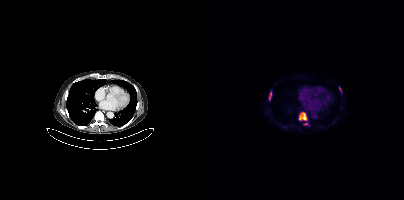
{"modality":"PSMA PET/CT","view":"axial","tracer":"18F-PSMA","image_size":[404,200],"boxes_on":"pet_panel","coord_format":"x0,y0,x1,y1","lesion_bboxes":[[299,112,307,120],[269,91,271,100],[339,87,341,92]],"small_foci_centers":[[305,123]]}